Technique: Two-panel axial: CT | PSMA PET, 18F tracer. acquired on Siemens Biograph mCT Flow 20. PET matrix 200×200, 4.1 mm in-plane voxel size.
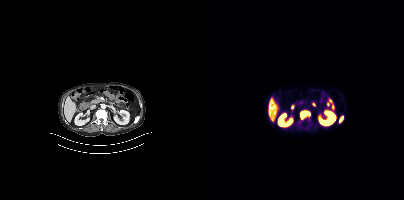
Findings: Coordinates are pixels of the whole 404×200 image, on the PET (right) panel. PSMA-avid tumor lesion bounding boxes (x0,y0,x1,y1): [300,111,310,119], [339,116,343,122]. Small PSMA-avid focus (2 to 4 PET voxels across) near (center x, center y): (308, 119).